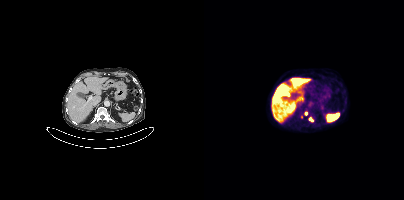
Left: CT. Right: PSMA PET, same axial level, 18F tracer.
Coordinates are pixels of the whole 404×200 image, on the PET (right) panel. PSMA-avid tumor lesion bounding boxes (partial; 1 more focus not listed):
| # | x0 | y0 | x1 | y1 |
|---|---|---|---|---|
| 1 | 308 | 117 | 313 | 121 |
| 2 | 304 | 111 | 307 | 115 |